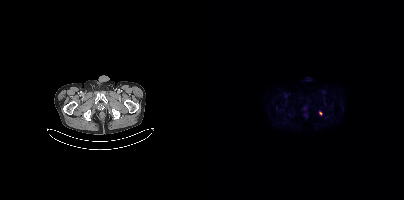
{"image_size":[404,200],"boxes_on":"pet_panel","coord_format":"x0,y0,x1,y1","lesion_bboxes":[],"small_foci_centers":[[320,113]],"modality":"PSMA PET/CT","view":"axial","tracer":"[18F]PSMA-1007"}